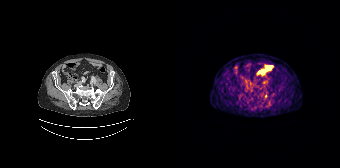
modality: PSMA PET/CT | tracer: 68Ga | view: axial | PET matrix: 168×168
Coordinates are pixels of the whole 340×168 image, on the PET (right) panel. Small PSMA-avid focus (2 to 4 PET voxels across) near (center x, center y): (265, 96).